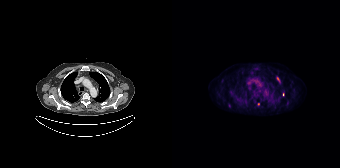
Coordinates are pixels of the whole 340×168 image, on the PET (right) panel. (showing 3 of 4 foci) PSMA-avid tumor lesion bounding boxes (x1, y1, x2, y2): x1=282 y1=92 x2=284 y2=96 / x1=277 y1=77 x2=279 y2=81. Small PSMA-avid focus (2 to 4 PET voxels across) near (center x, center y): (258, 104).